Left: CT. Right: PSMA PET, same axial level, 18F tracer. Acquired on GE Discovery 690.
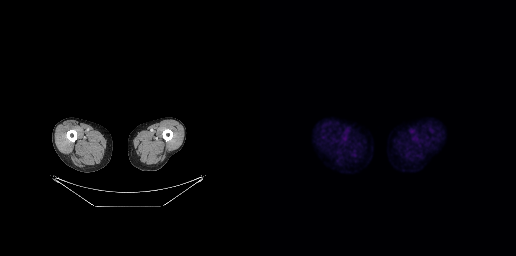
No tumor lesions annotated on this slice.